- Two-panel axial: CT | PSMA PET, [68Ga]Ga-PSMA-11 tracer
- acquired on Siemens Biograph mCT Flow 20
- slice position z = -1128 mm
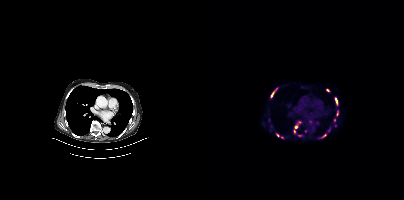
Findings: Coordinates are pixels of the whole 404×200 image, on the PET (right) panel. (showing 9 of 11 foci) PSMA-avid tumor lesion bounding boxes (x0,y0,x1,y1): [335,98,337,104]; [271,92,274,97]; [322,134,326,137]. Small PSMA-avid foci (2 to 4 PET voxels across) near (center x, center y): (296, 127); (294, 131); (277, 135); (299, 135); (282, 137); (327, 90).